modality: PSMA PET/CT | tracer: 18F-PSMA | view: axial
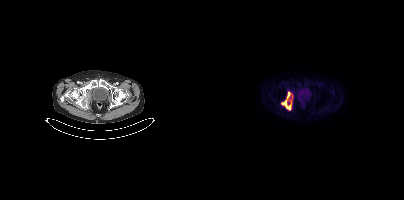
Coordinates are pixels of the whole 404×200 image, on the PET (right) panel. PSMA-avid tumor lesion bounding box (x0,y0,x1,y1): [281,92,292,110].